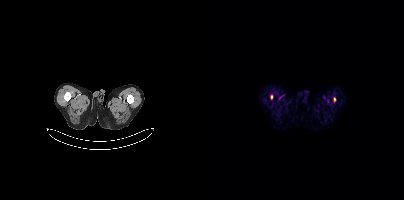
{"modality":"PSMA PET/CT","view":"axial","tracer":"18F-PSMA","image_size":[404,200],"boxes_on":"pet_panel","coord_format":"x0,y0,x1,y1","lesion_bboxes":[[270,95,272,99],[333,97,335,101]]}